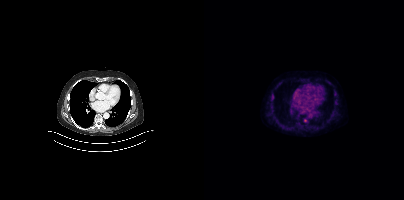
Coordinates are pixels of the whole 404×200 image, on the PET (right) panel. Small PSMA-avid focus (2 to 4 PET voxels across) near (center x, center y): (305, 120).